- Paired axial CT (left) and PSMA PET (right), [18F]PSMA-1007 tracer
- slice 242 of 425
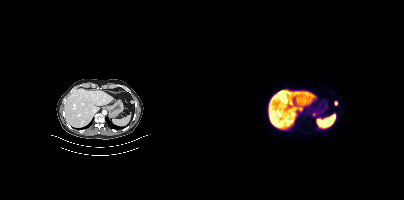
Findings: Coordinates are pixels of the whole 404×200 image, on the PET (right) panel. PSMA-avid tumor lesion bounding box (x0,y0,x1,y1): [334,101,337,105]. Small PSMA-avid focus (2 to 4 PET voxels across) near (center x, center y): (314, 114).